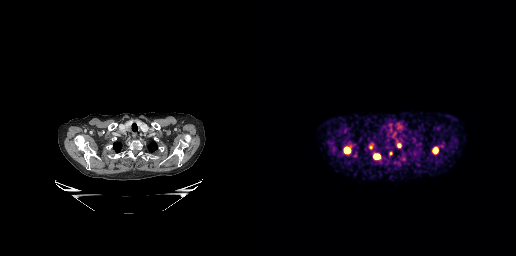
Coordinates are pixels of the whole 516×256 image, on the PET (right) panel. PSMA-avid tumor lesion bounding boxes (x0, y0)-(x1, y1): (344, 147)-(349, 152) | (369, 143)-(373, 149) | (374, 154)-(379, 158) | (433, 148)-(437, 152) | (397, 143)-(401, 147). Small PSMA-avid foci (2 to 4 PET voxels across) near (center x, center y): (354, 155) | (414, 140) | (391, 153).